- Left: CT. Right: PSMA PET, same axial level, [18F]PSMA-1007 tracer
- acquired on Siemens Biograph mCT Flow 20
- slice 283 of 417
- PET matrix 200×200, 4.1 mm in-plane voxel size
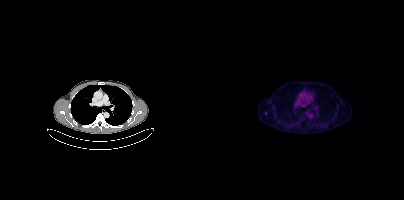
Findings: Coordinates are pixels of the whole 404×200 image, on the PET (right) panel. PSMA-avid tumor lesion bounding box (x0,y0,x1,y1): [264,111,267,115]. Small PSMA-avid focus (2 to 4 PET voxels across) near (center x, center y): (337, 107).